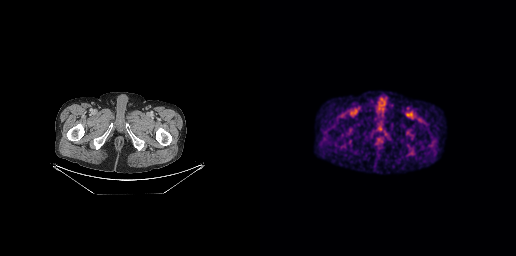
This slice has no annotated PSMA-avid lesion.